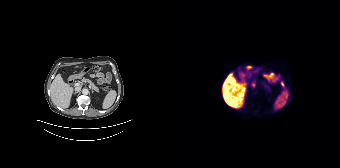
- Paired axial CT (left) and PSMA PET (right), 18F-PSMA tracer
- acquired on Siemens Biograph 64-4R TruePoint
- slice position z = -854 mm
Findings: No tumor lesions annotated on this slice.